- Paired axial CT (left) and PSMA PET (right), [18F]PSMA-1007 tracer
- acquired on Siemens Biograph mCT Flow 20
- slice position z = -964 mm
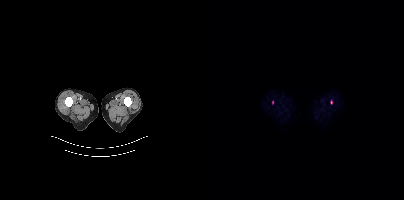
Findings: Coordinates are pixels of the whole 404×200 image, on the PET (right) panel. Small PSMA-avid foci (2 to 4 PET voxels across) near (center x, center y): (331, 101); (272, 102).